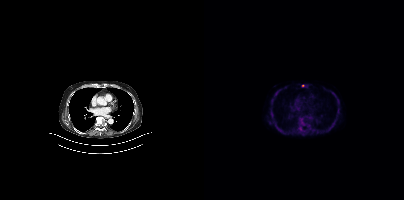
Paired axial CT (left) and PSMA PET (right), 18F-PSMA tracer. Slice 254 of 401.
Coordinates are pixels of the whole 404×200 image, on the PET (right) panel. PSMA-avid tumor lesion bounding boxes (partial; 2 more foci not listed):
| # | x0 | y0 | x1 | y1 |
|---|---|---|---|---|
| 1 | 301 | 120 | 304 | 124 |